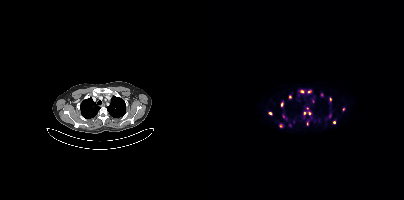
{"modality":"PSMA PET/CT","view":"axial","tracer":"18F-PSMA","image_size":[404,200],"boxes_on":"pet_panel","coord_format":"x0,y0,x1,y1","partial":true,"lesion_bboxes":[[329,113,331,118],[307,90,311,92],[342,107,344,111]],"small_foci_centers":[[280,125],[290,96],[301,91],[334,122],[270,113],[330,100],[304,113],[307,123],[281,104],[307,108],[283,116],[309,113]]}